modality: PSMA PET/CT | tracer: [18F]PSMA-1007 | view: axial | PET matrix: 200×200 | de-identification: head region blanked (face removed)
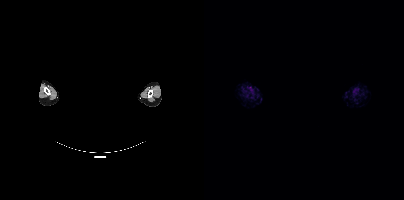
No PSMA-avid tumor lesions on this slice.